- Paired axial CT (left) and PSMA PET (right), [18F]PSMA-1007 tracer
- acquired on Siemens Biograph mCT Flow 20
- slice 197 of 377
- PET matrix 200×200, 4.1 mm in-plane voxel size
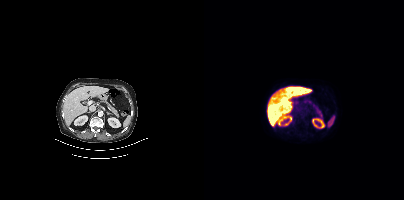
Findings: Negative for PSMA-avid disease on this slice.